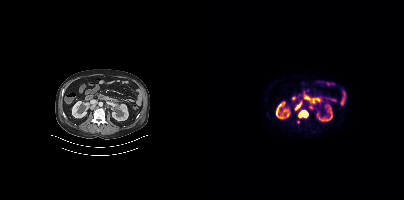
Coordinates are pixels of the whole 404×200 image, on the PET (right) panel. (showing 2 of 3 foci) PSMA-avid tumor lesion bounding boxes (x0,y0,x1,y1): [298,110,308,117]; [295,101,301,110].
modality: PSMA PET/CT | tracer: 18F | view: axial | PET matrix: 200×200